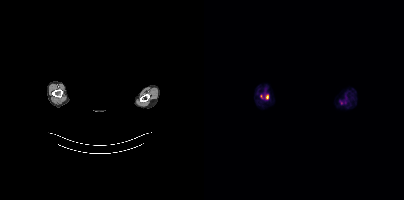
Left: CT. Right: PSMA PET, same axial level, 18F tracer. Acquired on Siemens Biograph mCT Flow 20. A rectangle over the head was blacked out to remove identifiable facial features. No PSMA-avid tumor lesions on this slice.